Left: CT. Right: PSMA PET, same axial level, [18F]PSMA-1007 tracer. Acquired on Siemens Biograph mCT Flow 20.
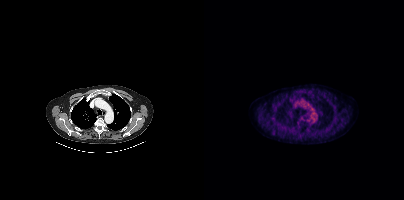
Negative for PSMA-avid disease on this slice.